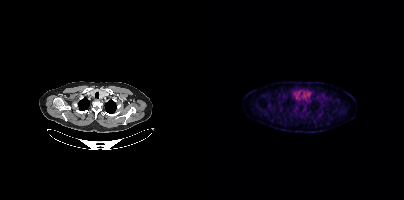
Two-panel axial: CT | PSMA PET, 18F tracer. Only PSMA-avid lesion pieces thinner than 2 PET voxels on this slice (not listed).